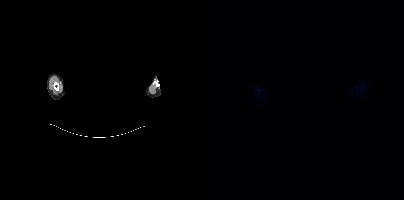
{"modality":"PSMA PET/CT","view":"axial","tracer":"18F-PSMA","image_size":[404,200],"boxes_on":"pet_panel","coord_format":"x0,y0,x1,y1","psma_avid_lesions":false,"redaction":"privacy mask over head"}